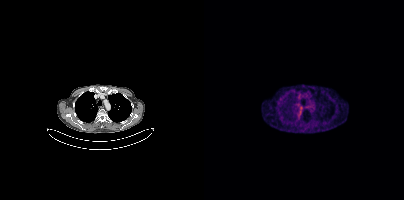
modality: PSMA PET/CT | tracer: 68Ga-PSMA | view: axial | PET matrix: 200×200
No PSMA-avid tumor lesions on this slice.